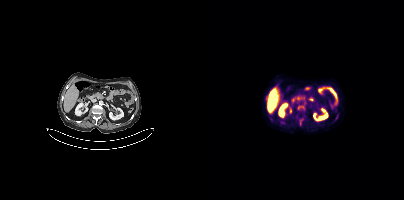
Coordinates are pixels of the whole 404×200 image, on the PET (right) panel. PSMA-avid tumor lesion bounding box (x1, y1, x2, y2): x1=298 y1=106 x2=304 y2=109. Small PSMA-avid focus (2 to 4 PET voxels across) near (center x, center y): (301, 120). Paired axial CT (left) and PSMA PET (right), 18F tracer. Acquired on Siemens Biograph mCT Flow 20. Slice 164 of 373.